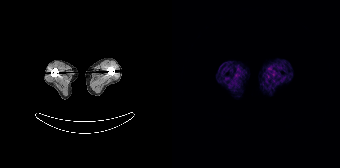
No PSMA-avid tumor lesions on this slice.